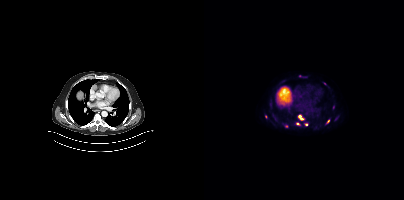
- Left: CT. Right: PSMA PET, same axial level, 18F-PSMA tracer
- slice position z = -350 mm
Findings: Coordinates are pixels of the whole 404×200 image, on the PET (right) panel. (showing 7 of 8 foci) PSMA-avid tumor lesion bounding box (x1, y1, x2, y2): x1=298 y1=115 x2=304 y2=120. Small PSMA-avid foci (2 to 4 PET voxels across) near (center x, center y): (306, 124) | (297, 123) | (328, 121) | (286, 126) | (299, 75) | (265, 116).